modality: PSMA PET/CT | tracer: 68Ga-PSMA | view: axial | PET matrix: 168×168
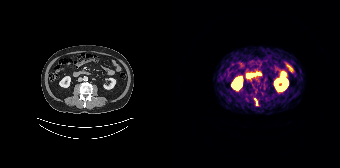
Coordinates are pixels of the whole 340×168 image, on the PET (right) panel. PSMA-avid tumor lesion bounding box (x0, y0)-(x1, y1): (254, 98)-(257, 105).